Technique: Left: CT. Right: PSMA PET, same axial level, [18F]PSMA-1007 tracer. slice position z = -838 mm. PET matrix 200×200, 4.1 mm in-plane voxel size.
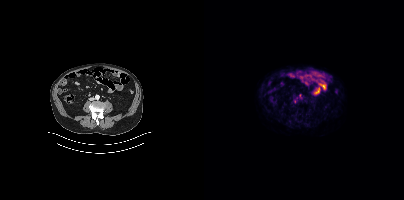
Findings: Only PSMA-avid lesion pieces thinner than 2 PET voxels on this slice (not listed).